Paired axial CT (left) and PSMA PET (right), 18F-PSMA tracer. PET matrix 200×200, 4.1 mm in-plane voxel size.
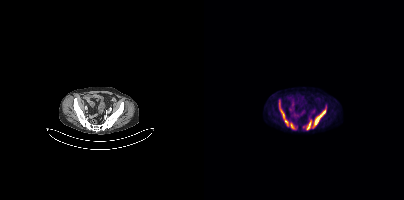
Coordinates are pixels of the whole 404×200 image, on the PET (right) panel. PSMA-avid tumor lesion bounding boxes:
| # | x0 | y0 | x1 | y1 |
|---|---|---|---|---|
| 1 | 314 | 106 | 326 | 126 |
| 2 | 279 | 100 | 284 | 116 |
| 3 | 307 | 121 | 311 | 129 |
| 4 | 290 | 123 | 295 | 129 |
| 5 | 283 | 118 | 288 | 126 |